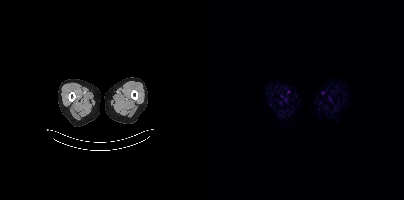
{"modality":"PSMA PET/CT","view":"axial","tracer":"18F","image_size":[404,200],"boxes_on":"pet_panel","coord_format":"x0,y0,x1,y1","psma_avid_lesions":false}